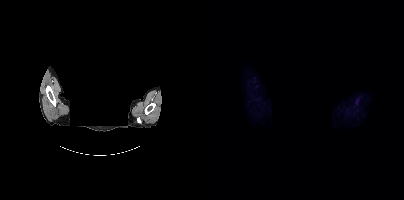
Findings: No PSMA-avid tumor lesions on this slice.
- Left: CT. Right: PSMA PET, same axial level, 18F tracer
- slice 381 of 435
- PET matrix 200×200, 4.1 mm in-plane voxel size
- head region blanked for anonymization (face removed)